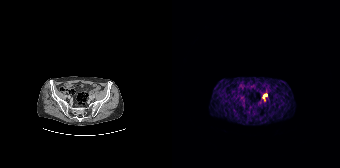
Coordinates are pixels of the whole 340×168 image, on the PET (right) panel. PSMA-avid tumor lesion bounding box (x0, y0)-(x1, y1): (263, 94)-(267, 100).